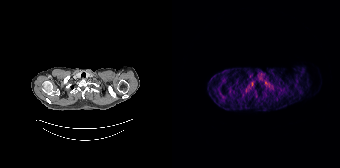
Only PSMA-avid lesion pieces thinner than 2 PET voxels on this slice (not listed).